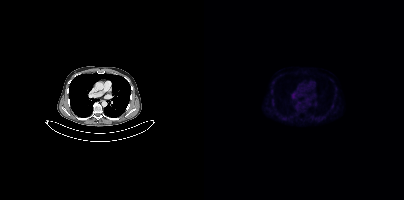
Negative for PSMA-avid disease on this slice.